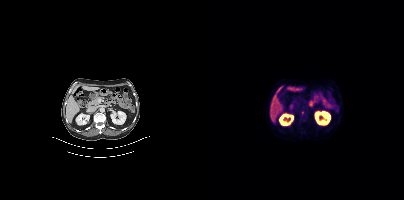
Coordinates are pixels of the whole 404×200 image, on the PET (right) panel. Small PSMA-avid focus (2 to 4 PET voxels across) near (center x, center y): (302, 112).